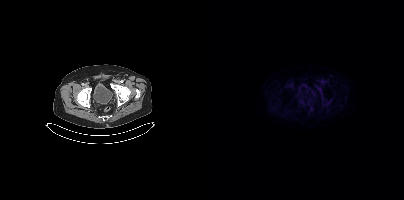
Negative for PSMA-avid disease on this slice.